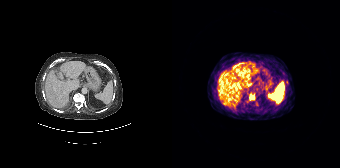
Findings: Coordinates are pixels of the whole 340×168 image, on the PET (right) panel. PSMA-avid tumor lesion bounding box (x0, y0)-(x1, y1): (249, 94)-(254, 99).
Technique: Two-panel axial: CT | PSMA PET, 68Ga tracer. acquired on Siemens Biograph 64-4R TruePoint. PET matrix 168×168, 4.1 mm in-plane voxel size.